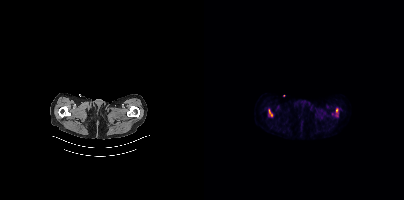
Technique: Paired axial CT (left) and PSMA PET (right), 18F tracer. slice position z = -928 mm.
Findings: Coordinates are pixels of the whole 404×200 image, on the PET (right) panel. (showing 2 of 3 foci) PSMA-avid tumor lesion bounding boxes (x1, y1, x2, y2): x1=268 y1=109 x2=272 y2=116; x1=336 y1=108 x2=338 y2=112.